Paired axial CT (left) and PSMA PET (right), 18F-PSMA tracer. Acquired on Siemens Biograph mCT Flow 20. PET matrix 200×200, 4.1 mm in-plane voxel size.
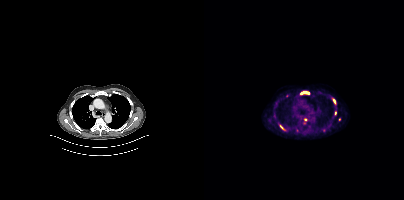
Coordinates are pixels of the whole 404×200 image, on the PET (right) panel. (showing 6 of 9 foci) PSMA-avid tumor lesion bounding boxes (x1, y1, x2, y2): x1=300 y1=91 x2=309 y2=94 / x1=279 y1=125 x2=285 y2=130 / x1=333 y1=99 x2=335 y2=104. Small PSMA-avid foci (2 to 4 PET voxels across) near (center x, center y): (305, 119) / (335, 113) / (339, 119).